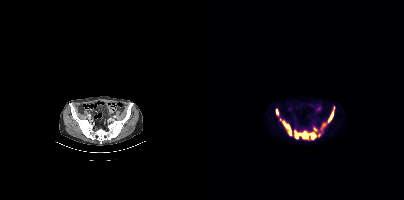
{"modality":"PSMA PET/CT","view":"axial","tracer":"18F-PSMA","image_size":[404,200],"boxes_on":"pet_panel","coord_format":"x0,y0,x1,y1","lesion_bboxes":[[280,118,292,135],[322,111,333,127],[294,130,298,138],[301,133,308,138],[310,132,314,138],[276,109,278,114],[318,132,322,135]],"small_foci_centers":[[315,129]]}